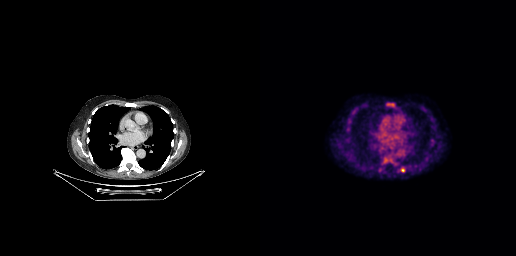
Coordinates are pixels of the whole 516×256 image, on the PET (right) panel. PSMA-avid tumor lesion bounding box (x0,y0,x1,y1): [383,157,393,163]. Small PSMA-avid focus (2 to 4 PET voxels across) near (center x, center y): (402, 170).